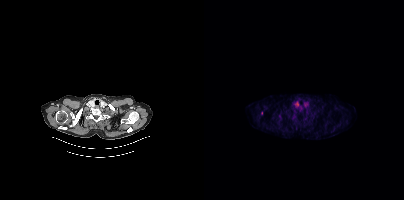
- Two-panel axial: CT | PSMA PET, [18F]PSMA-1007 tracer
- slice 338 of 427
Findings: Coordinates are pixels of the whole 404×200 image, on the PET (right) panel. Small PSMA-avid focus (2 to 4 PET voxels across) near (center x, center y): (261, 113).